Two-panel axial: CT | PSMA PET, 18F-PSMA tracer. Acquired on Siemens Biograph mCT Flow 20. PET matrix 200×200, 4.1 mm in-plane voxel size.
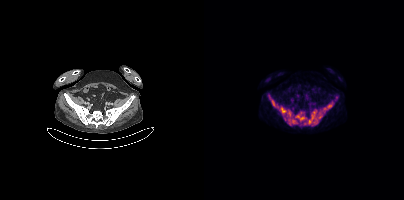
Coordinates are pixels of the whole 404×200 image, on the PET (right) panel. PSMA-avid tumor lesion bounding boxes (x1, y1, x2, y2): x1=286 y1=114 x2=320 y2=125; x1=271 y1=100 x2=278 y2=107. Small PSMA-avid foci (2 to 4 PET voxels across) near (center x, center y): (329, 106); (283, 110); (324, 108).